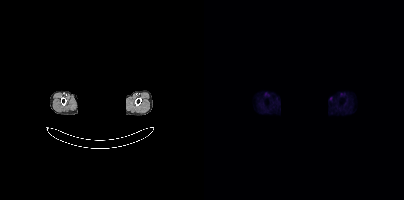
{"modality":"PSMA PET/CT","view":"axial","tracer":"18F","image_size":[404,200],"boxes_on":"pet_panel","coord_format":"x0,y0,x1,y1","redaction":"rectangular block over head set to black","psma_avid_lesions":false}